Technique: Paired axial CT (left) and PSMA PET (right), 18F tracer.
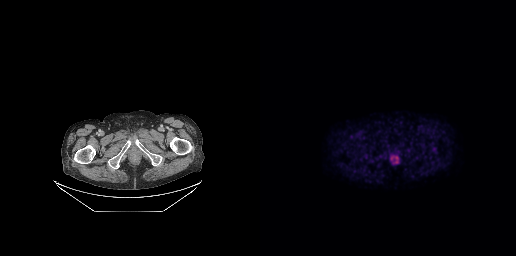
Findings: No PSMA-avid tumor lesions on this slice.